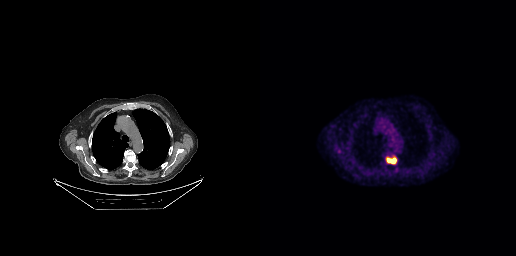
{"modality":"PSMA PET/CT","view":"axial","tracer":"[18F]PSMA-1007","image_size":[516,256],"boxes_on":"pet_panel","coord_format":"x0,y0,x1,y1","lesion_bboxes":[[386,156,396,164]]}